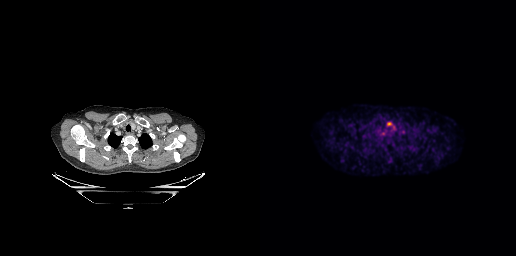
Coordinates are pixels of the whole 516×256 image, on the PET (right) panel. Small PSMA-avid focus (2 to 4 PET voxels across) near (center x, center y): (389, 123).
modality: PSMA PET/CT | tracer: 18F | view: axial